redaction: face masked with black rectangle | modality: PSMA PET/CT | tracer: 68Ga | view: axial
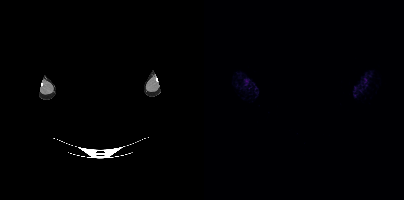
No PSMA-avid tumor lesions on this slice.